modality: PSMA PET/CT | tracer: 18F-PSMA | view: axial
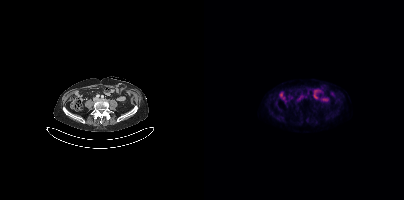
Negative for PSMA-avid disease on this slice.